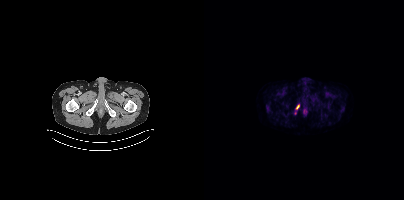
modality: PSMA PET/CT | tracer: 68Ga | view: axial
Coordinates are pixels of the whole 404×200 image, on the PET (right) panel. PSMA-avid tumor lesion bounding box (x0,y0,x1,y1): [296,104,299,109].